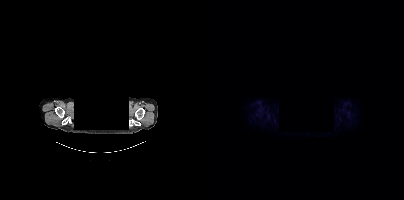
Privacy masking over the head, with the pixels inside a rectangle set to black. Paired axial CT (left) and PSMA PET (right), 18F tracer. PET matrix 200×200, 4.1 mm in-plane voxel size. No PSMA-avid tumor lesions on this slice.